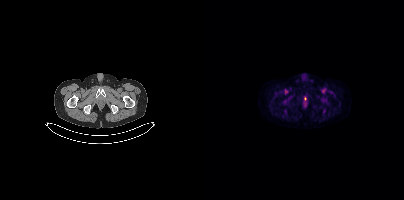
Coordinates are pixels of the whole 404×200 image, on the PET (right) panel. Small PSMA-avid focus (2 to 4 PET voxels across) near (center x, center y): (305, 98).